Two-panel axial: CT | PSMA PET, 18F tracer. Slice position z = -363 mm. PET matrix 200×200, 4.1 mm in-plane voxel size.
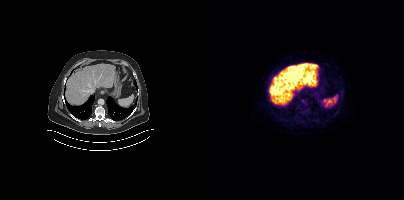
Coordinates are pixels of the whole 404×200 image, on the PET (right) panel. PSMA-avid tumor lesion bounding boxes:
| # | x0 | y0 | x1 | y1 |
|---|---|---|---|---|
| 1 | 339 | 95 | 343 | 99 |